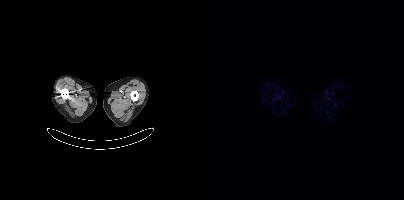
modality: PSMA PET/CT | tracer: 18F | view: axial
No PSMA-avid tumor lesions on this slice.